Left: CT. Right: PSMA PET, same axial level, [18F]PSMA-1007 tracer.
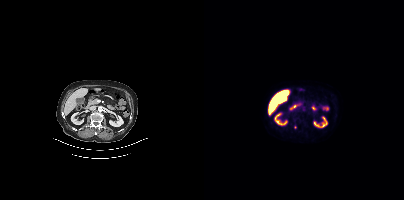
Coordinates are pixels of the whole 404×200 image, on the PET (right) panel. Small PSMA-avid focus (2 to 4 PET voxels across) near (center x, center y): (295, 127).